Paired axial CT (left) and PSMA PET (right), [18F]PSMA-1007 tracer. Acquired on Siemens Biograph mCT Flow 20. Slice position z = -925 mm. PET matrix 200×200, 4.1 mm in-plane voxel size.
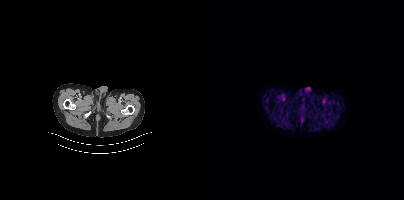
This slice has no annotated PSMA-avid lesion.